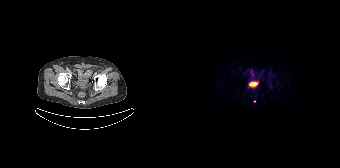
Coordinates are pixels of the whole 340×168 image, on the PET (right) panel. Small PSMA-avid focus (2 to 4 PET voxels across) near (center x, center y): (254, 101).